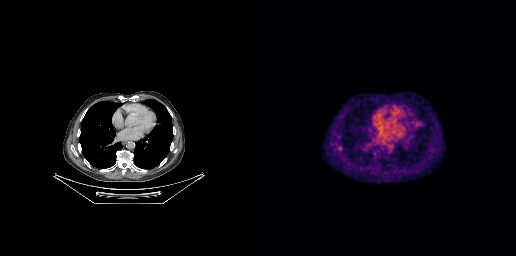
Paired axial CT (left) and PSMA PET (right), [18F]PSMA-1007 tracer. Acquired on GE Discovery 690. PET matrix 256×256, 2.7 mm in-plane voxel size. Coordinates are pixels of the whole 516×256 image, on the PET (right) panel. PSMA-avid tumor lesion bounding box (x1, y1, x2, y2): x1=337 y1=145 x2=341 y2=149.